modality: PSMA PET/CT | tracer: 18F-PSMA | view: axial | de-identification: facial region redacted
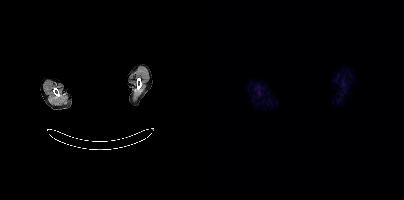
No PSMA-avid tumor lesions on this slice.